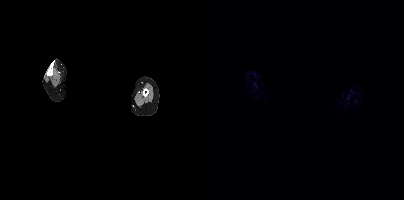
Negative for PSMA-avid disease on this slice. Left: CT. Right: PSMA PET, same axial level, [68Ga]Ga-PSMA-11 tracer. Privacy masking over the head, with the pixels inside a rectangle set to black.